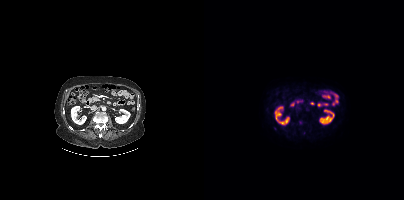
Negative for PSMA-avid disease on this slice.